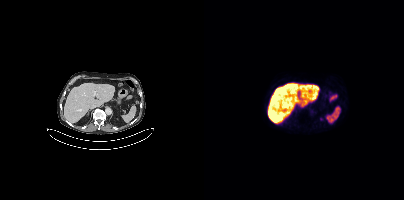
Left: CT. Right: PSMA PET, same axial level, [18F]PSMA-1007 tracer. Slice position z = 88 mm. PET matrix 200×200, 4.1 mm in-plane voxel size. This slice has no annotated PSMA-avid lesion.